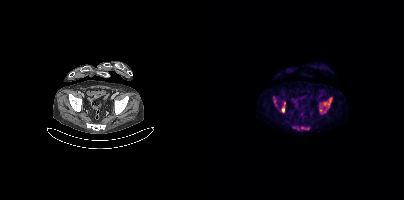
Coordinates are pixels of the whole 404×200 image, on the PET (right) panel. PSMA-avid tumor lesion bounding boxes:
| # | x0 | y0 | x1 | y1 |
|---|---|---|---|---|
| 1 | 324 | 98 | 331 | 107 |
| 2 | 273 | 96 | 277 | 106 |
| 3 | 281 | 105 | 284 | 112 |
| 4 | 301 | 127 | 309 | 129 |
Small PSMA-avid foci (2 to 4 PET voxels across) near (center x, center y): (284, 102); (321, 110); (297, 128); (293, 127).
Two-panel axial: CT | PSMA PET, 18F-PSMA tracer. Slice 99 of 401.